modality: PSMA PET/CT | tracer: [18F]PSMA-1007 | view: axial | PET matrix: 200×200
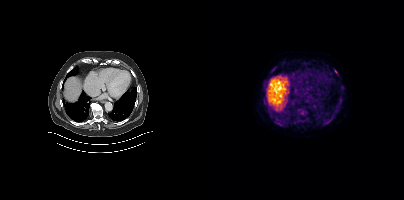
Coordinates are pixels of the whole 404×200 image, on the PET (right) panel. (showing 3 of 5 foci) PSMA-avid tumor lesion bounding boxes (x0, y0)-(x1, y1): (322, 119)-(329, 125) | (332, 115)-(336, 118). Small PSMA-avid focus (2 to 4 PET voxels across) near (center x, center y): (336, 72).